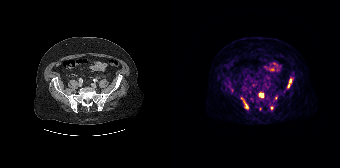
Coordinates are pixels of the whole 340×168 image, on the PET (right) panel. (showing 5 of 6 foci) PSMA-avid tumor lesion bounding box (x1, y1, x2, y2): x1=259 y1=93 x2=263 y2=97. Small PSMA-avid foci (2 to 4 PET voxels across) near (center x, center y): (290, 80) | (288, 85) | (246, 105) | (271, 107).